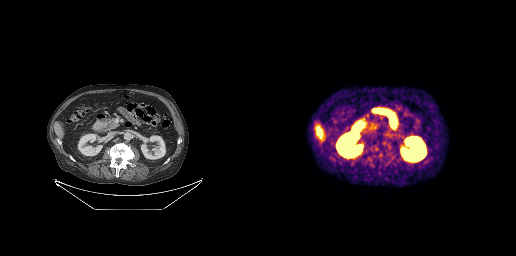
Negative for PSMA-avid disease on this slice.
modality: PSMA PET/CT | tracer: [18F]PSMA-1007 | view: axial | PET matrix: 256×256